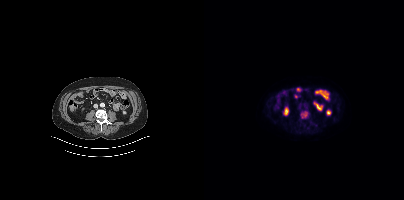
Coordinates are pixels of the whole 404×200 image, on the PET (right) panel. (showing 2 of 4 foci) PSMA-avid tumor lesion bounding box (x0,y0,x1,y1): [301,112,307,116]. Small PSMA-avid focus (2 to 4 PET voxels across) near (center x, center y): (315, 125).